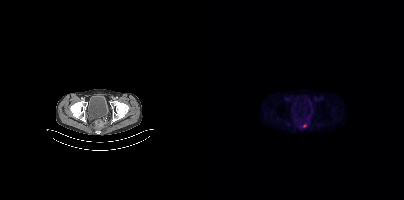
Left: CT. Right: PSMA PET, same axial level, 18F tracer. Acquired on Siemens Biograph mCT Flow 20. Coordinates are pixels of the whole 404×200 image, on the PET (right) panel. Small PSMA-avid focus (2 to 4 PET voxels across) near (center x, center y): (304, 125).